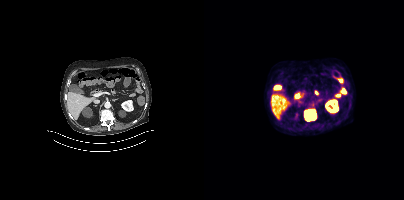
{"modality":"PSMA PET/CT","view":"axial","tracer":"18F","image_size":[404,200],"boxes_on":"pet_panel","coord_format":"x0,y0,x1,y1","lesion_bboxes":[[304,109,316,121]]}